Technique: Two-panel axial: CT | PSMA PET, 68Ga tracer. slice position z = -908 mm. PET matrix 200×200, 4.1 mm in-plane voxel size.
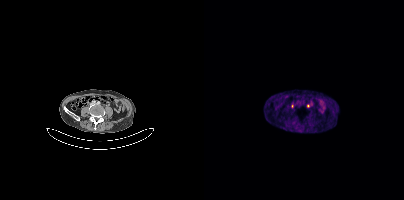
Findings: No tumor lesions annotated on this slice.